Two-panel axial: CT | PSMA PET, 68Ga tracer. Slice 106 of 299. PET matrix 256×256, 2.7 mm in-plane voxel size.
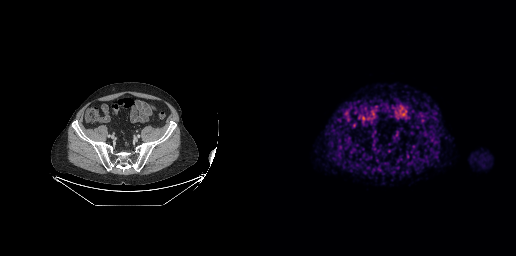
This slice has no annotated PSMA-avid lesion.